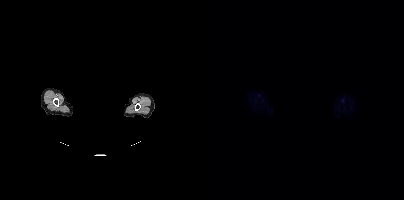
Technique: Left: CT. Right: PSMA PET, same axial level, 18F-PSMA tracer.
Note: De-identified by setting a box covering the face to black before release.
Findings: This slice has no annotated PSMA-avid lesion.